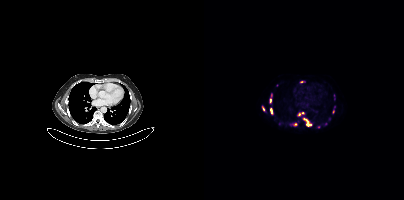
Coordinates are pixels of the whole 404×200 image, on the PET (right) panel. (showing 12 of 15 foci) PSMA-avid tumor lesion bounding boxes (x0, y0)-(x1, y1): (304, 119)-(311, 125) / (297, 112)-(303, 116) / (270, 94)-(272, 101) / (291, 123)-(296, 125) / (262, 106)-(264, 110) / (270, 108)-(272, 112) / (300, 81)-(304, 82). Small PSMA-avid foci (2 to 4 PET voxels across) near (center x, center y): (329, 118) / (325, 123) / (334, 107) / (279, 123) / (333, 112).
modality: PSMA PET/CT | tracer: 68Ga-PSMA | view: axial | PET matrix: 200×200